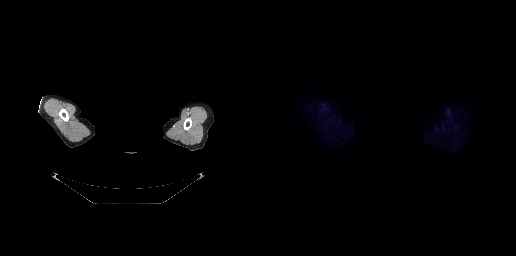
{"modality":"PSMA PET/CT","view":"axial","tracer":"18F-PSMA","image_size":[516,256],"boxes_on":"pet_panel","coord_format":"x0,y0,x1,y1","deidentification":"rectangular block over head set to black","psma_avid_lesions":false}